Technique: Left: CT. Right: PSMA PET, same axial level, 18F tracer.
Note: The head region is masked for de-identification.
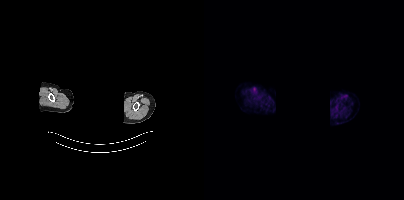
Findings: No PSMA-avid tumor lesions on this slice.